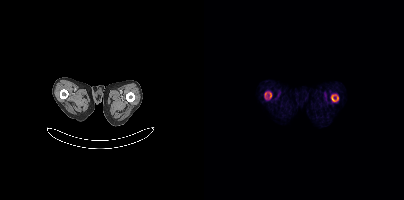
Coordinates are pixels of the whole 404×200 image, on the PET (right) panel. PSMA-avid tumor lesion bounding boxes (x1, y1, x2, y2): x1=331 y1=94 x2=338 y2=101 | x1=269 y1=92 x2=271 y2=97 | x1=265 y1=92 x2=266 y2=97.